modality: PSMA PET/CT | tracer: 18F | view: axial | PET matrix: 200×200
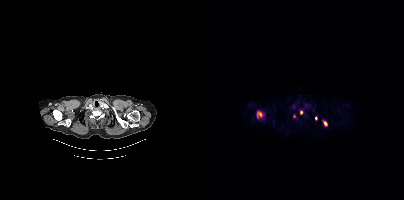
Coordinates are pixels of the whole 404×200 image, on the PET (right) panel. PSMA-avid tumor lesion bounding boxes (x1, y1, x2, y2): x1=256 y1=110 x2=262 y2=119 | x1=322 y1=120 x2=326 y2=125. Small PSMA-avid foci (2 to 4 PET voxels across) near (center x, center y): (294, 116) | (301, 112) | (315, 118).